modality: PSMA PET/CT | tracer: 68Ga | view: axial
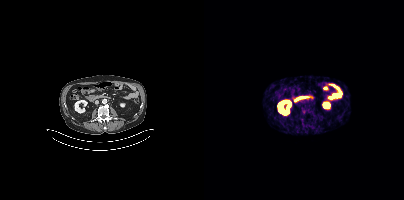
No PSMA-avid tumor lesions on this slice.